Paired axial CT (left) and PSMA PET (right), 68Ga-PSMA tracer. Acquired on GE Discovery 690.
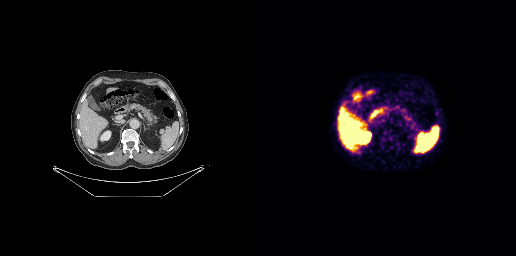
Coordinates are pixels of the whole 516×256 image, on the PET (right) panel. PSMA-avid tumor lesion bounding boxes:
| # | x0 | y0 | x1 | y1 |
|---|---|---|---|---|
| 1 | 418 | 132 | 423 | 136 |